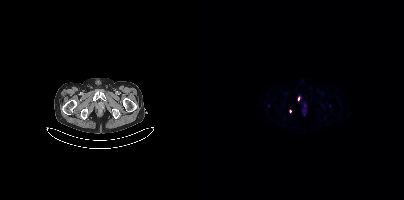
Technique: Paired axial CT (left) and PSMA PET (right), 68Ga tracer.
Findings: Coordinates are pixels of the whole 404×200 image, on the PET (right) panel. (showing 2 of 3 foci) Small PSMA-avid foci (2 to 4 PET voxels across) near (center x, center y): (298, 98) (290, 111).